modality: PSMA PET/CT | tracer: 18F-PSMA | view: axial
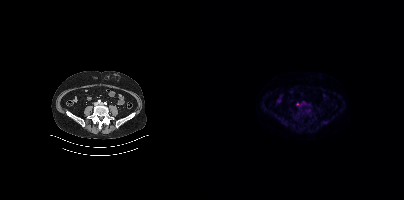
Coordinates are pixels of the whole 404×200 image, on the PET (right) panel. Small PSMA-avid focus (2 to 4 PET voxels across) near (center x, center y): (297, 104).